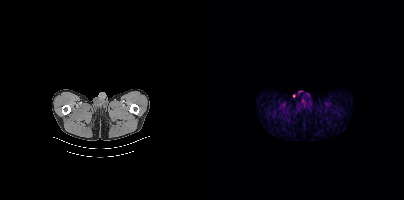
{"modality":"PSMA PET/CT","view":"axial","tracer":"18F","image_size":[404,200],"boxes_on":"pet_panel","coord_format":"x0,y0,x1,y1","psma_avid_lesions":false}